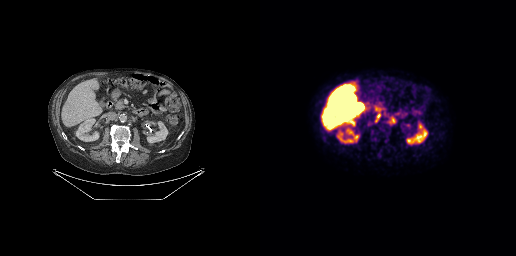
{"modality":"PSMA PET/CT","view":"axial","tracer":"18F-PSMA","image_size":[516,256],"boxes_on":"pet_panel","coord_format":"x0,y0,x1,y1","lesion_bboxes":[[387,116,396,124]]}